Technique: Paired axial CT (left) and PSMA PET (right), [18F]PSMA-1007 tracer. acquired on Siemens Biograph mCT Flow 20. slice 246 of 429.
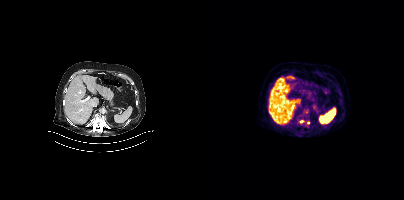
Findings: Coordinates are pixels of the whole 404×200 image, on the PET (right) panel. Small PSMA-avid foci (2 to 4 PET voxels across) near (center x, center y): (301, 121) | (308, 123).